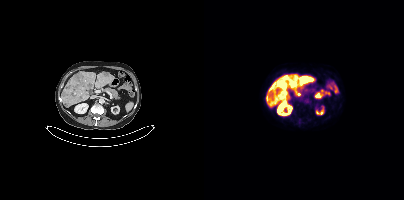
{"modality":"PSMA PET/CT","view":"axial","tracer":"[18F]PSMA-1007","image_size":[404,200],"boxes_on":"pet_panel","coord_format":"x0,y0,x1,y1","lesion_bboxes":[[301,76,307,81],[291,79,296,84],[283,76,287,80]],"small_foci_centers":[[279,83],[298,94]]}